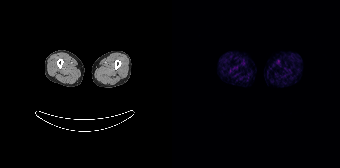
No PSMA-avid tumor lesions on this slice.